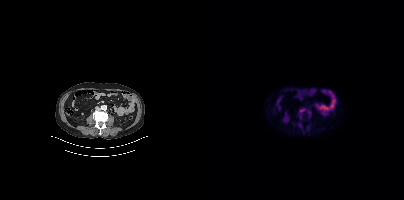
Two-panel axial: CT | PSMA PET, 18F tracer. Coordinates are pixels of the whole 404×200 image, on the PET (right) panel. (showing 6 of 7 foci) PSMA-avid tumor lesion bounding boxes (x0, y0)-(x1, y1): (299, 109)-(305, 112); (306, 127)-(309, 131). Small PSMA-avid foci (2 to 4 PET voxels across) near (center x, center y): (309, 112); (301, 127); (300, 116); (303, 132).